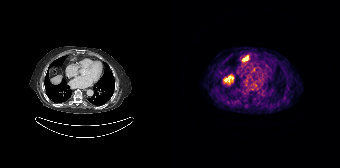
Coordinates are pixels of the whole 340×168 image, on the PET (right) panel. Small PSMA-avid focus (2 to 4 PET voxels across) near (center x, center y): (245, 58).